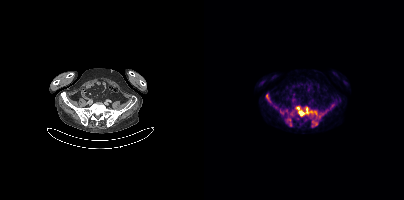
Coordinates are pixels of the whole 404×200 image, on the PET (right) panel. (showing 3 of 4 foci) PSMA-avid tumor lesion bounding boxes (x0, y0)-(x1, y1): (296, 106)-(325, 127) / (285, 114)-(293, 126) / (266, 94)-(270, 101).